Paired axial CT (left) and PSMA PET (right), 18F-PSMA tracer. Slice 3 of 299.
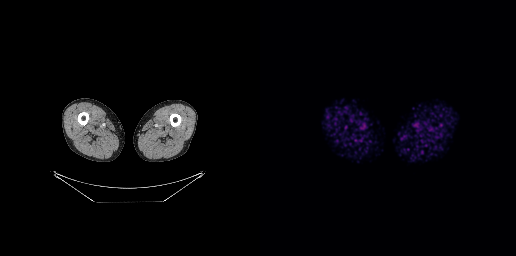
No PSMA-avid tumor lesions on this slice.